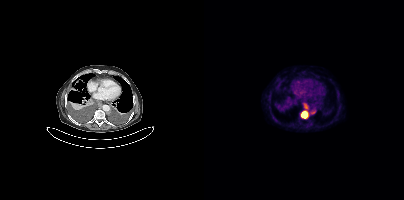
Left: CT. Right: PSMA PET, same axial level, 18F tracer.
Coordinates are pixels of the whole 404×200 image, on the PET (right) panel. PSMA-avid tumor lesion bounding boxes:
| # | x0 | y0 | x1 | y1 |
|---|---|---|---|---|
| 1 | 301 | 111 | 307 | 118 |
| 2 | 304 | 104 | 307 | 108 |